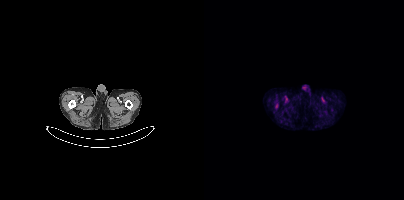
Only PSMA-avid lesion pieces thinner than 2 PET voxels on this slice (not listed).